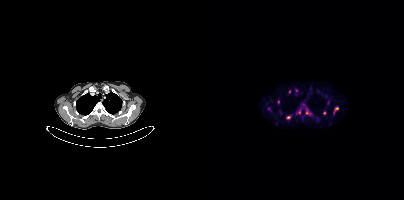
modality: PSMA PET/CT | tracer: [18F]PSMA-1007 | view: axial | PET matrix: 200×200
Coordinates are pixels of the whole 404×200 image, on the PET (right) panel. PSMA-avid tumor lesion bounding boxes (x0,y0,x1,y1): [333,106,338,114]; [306,108,311,115]; [286,115,291,119]; [296,109,300,113]. Small PSMA-avid foci (2 to 4 PET voxels across) near (center x, center y): (324, 112); (278, 101); (289, 91); (269, 109); (296, 90); (328, 102).